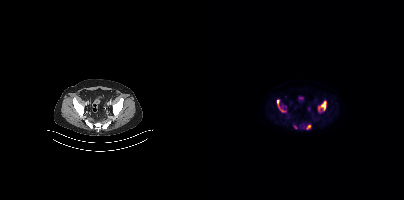
modality: PSMA PET/CT | tracer: 18F-PSMA | view: axial
Coordinates are pixels of the whole 404×200 image, on the PET (right) panel. PSMA-avid tumor lesion bounding boxes (x0, y0)-(x1, y1): (318, 100)-(326, 112); (277, 100)-(279, 107); (307, 125)-(310, 129). Small PSMA-avid foci (2 to 4 PET voxels across) near (center x, center y): (282, 110); (295, 127).